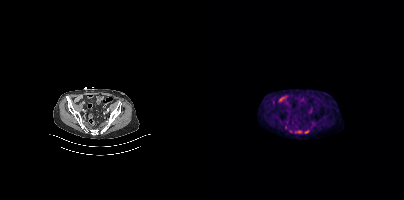
modality: PSMA PET/CT | tracer: [18F]PSMA-1007 | view: axial | PET matrix: 200×200
Coordinates are pixels of the whole 404×200 image, on the PET (right) panel. Small PSMA-avid focus (2 to 4 PET voxels across) near (center x, center y): (285, 127).